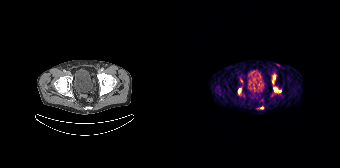
Coordinates are pixels of the whole 340×168 image, on the PET (right) panel. PSMA-avid tumor lesion bounding boxes (x0, y0)-(x1, y1): (273, 87)-(281, 92) / (237, 87)-(241, 94) / (272, 75)-(275, 83) / (240, 78)-(242, 82). Small PSMA-avid focus (2 to 4 PET voxels across) near (center x, center y): (261, 108).